- Paired axial CT (left) and PSMA PET (right), 18F tracer
- slice position z = -493 mm
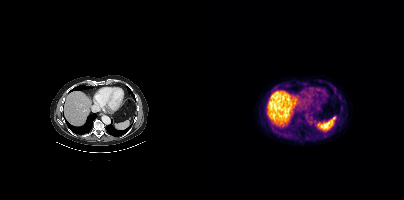
Findings: This slice has no annotated PSMA-avid lesion.